Left: CT. Right: PSMA PET, same axial level, 18F tracer. Acquired on Siemens Biograph mCT Flow 20.
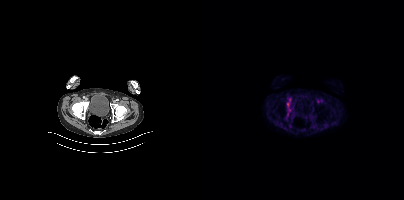
This slice has no annotated PSMA-avid lesion.